- Two-panel axial: CT | PSMA PET, 18F-PSMA tracer
- slice position z = -475 mm
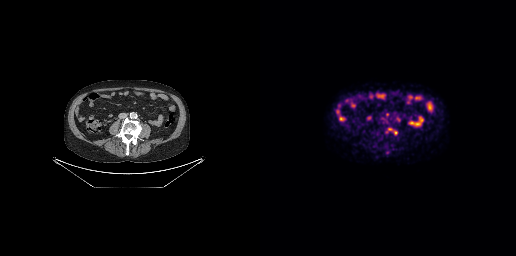
Findings: Coordinates are pixels of the whole 516×256 image, on the PET (right) panel. Small PSMA-avid foci (2 to 4 PET voxels across) near (center x, center y): (395, 132); (389, 129).